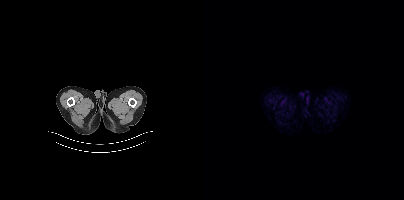
No tumor lesions annotated on this slice.